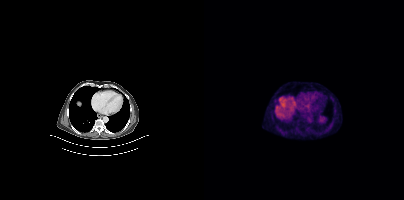
{"modality":"PSMA PET/CT","view":"axial","tracer":"[18F]PSMA-1007","image_size":[404,200],"boxes_on":"pet_panel","coord_format":"x0,y0,x1,y1","psma_avid_lesions":false}